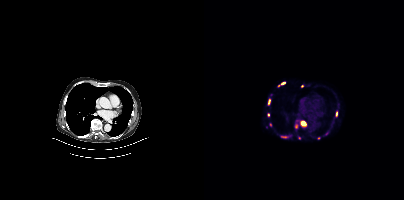
{"modality":"PSMA PET/CT","view":"axial","tracer":"68Ga","image_size":[404,200],"boxes_on":"pet_panel","coord_format":"x0,y0,x1,y1","partial":true,"lesion_bboxes":[[301,121,305,125],[281,136,286,137],[268,100,270,104]],"small_foci_centers":[[283,83],[336,113],[268,115],[302,85],[270,124],[296,126],[278,85],[299,137]]}